Technique: Left: CT. Right: PSMA PET, same axial level, [68Ga]Ga-PSMA-11 tracer.
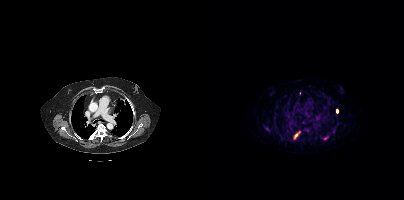
Findings: Coordinates are pixels of the whole 404×200 image, on the PET (right) panel. (showing 4 of 5 foci) PSMA-avid tumor lesion bounding boxes (x0, y0)-(x1, y1): (293, 130)-(300, 140) | (336, 108)-(338, 113). Small PSMA-avid foci (2 to 4 PET voxels across) near (center x, center y): (307, 130) | (325, 138).